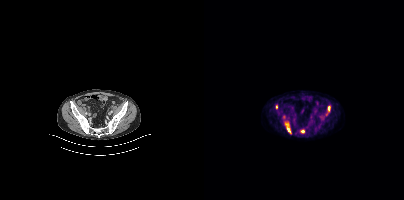
Technique: Two-panel axial: CT | PSMA PET, 18F tracer. acquired on Siemens Biograph mCT Flow 20. slice position z = -900 mm. PET matrix 200×200, 4.1 mm in-plane voxel size.
Findings: Coordinates are pixels of the whole 404×200 image, on the PET (right) panel. PSMA-avid tumor lesion bounding boxes (x0,y0,x1,y1): [286,124,290,133] [328,106,330,111]. Small PSMA-avid foci (2 to 4 PET voxels across) near (center x, center y): (302, 131) (276, 106).